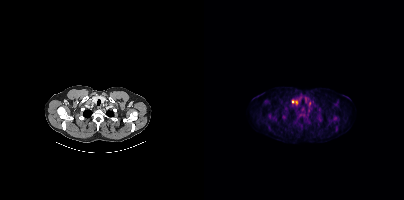
{"modality":"PSMA PET/CT","view":"axial","tracer":"18F-PSMA","image_size":[404,200],"boxes_on":"pet_panel","coord_format":"x0,y0,x1,y1","lesion_bboxes":[[292,100,297,104]]}